Technique: Paired axial CT (left) and PSMA PET (right), [18F]PSMA-1007 tracer. acquired on Siemens Biograph mCT Flow 20. slice 95 of 411.
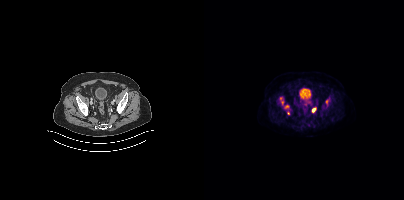
Findings: Coordinates are pixels of the whole 404×200 image, on the PET (right) panel. (showing 6 of 7 foci) PSMA-avid tumor lesion bounding boxes (x1, y1, x2, y2): x1=312 y1=108 x2=316 y2=112 / x1=280 y1=97 x2=283 y2=104. Small PSMA-avid foci (2 to 4 PET voxels across) near (center x, center y): (286, 106) / (309, 102) / (288, 113) / (326, 101).